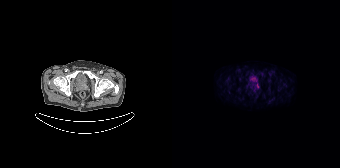
Findings: Coordinates are pixels of the whole 340×168 image, on the PET (right) panel. PSMA-avid tumor lesion bounding box (x0, y0)-(x1, y1): (256, 83)-(259, 88).
Technique: Left: CT. Right: PSMA PET, same axial level, 18F-PSMA tracer.